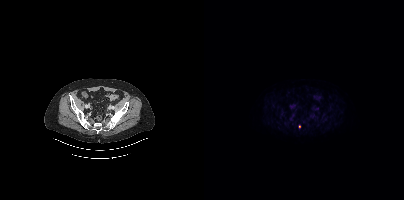
Technique: Left: CT. Right: PSMA PET, same axial level, 18F-PSMA tracer. PET matrix 200×200, 4.1 mm in-plane voxel size.
Findings: Coordinates are pixels of the whole 404×200 image, on the PET (right) panel. Small PSMA-avid focus (2 to 4 PET voxels across) near (center x, center y): (299, 126).